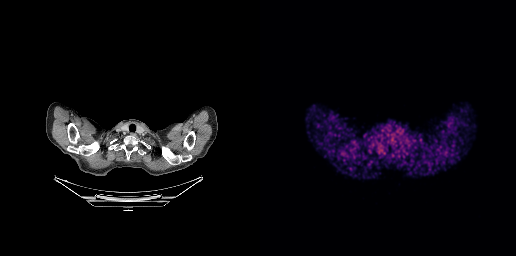
Negative for PSMA-avid disease on this slice. Paired axial CT (left) and PSMA PET (right), [68Ga]Ga-PSMA-11 tracer. Acquired on GE Discovery 690. PET matrix 256×256, 2.7 mm in-plane voxel size.